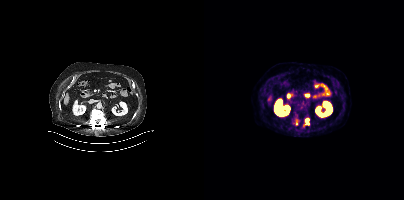
Coordinates are pixels of the whole 404×200 image, on the PET (right) panel. PSMA-avid tumor lesion bounding boxes (x0, y0)-(x1, y1): (294, 119)-(298, 125) / (306, 119)-(309, 124). Small PSMA-avid focus (2 to 4 PET voxels across) near (center x, center y): (304, 125).
modality: PSMA PET/CT | tracer: 18F | view: axial | PET matrix: 200×200